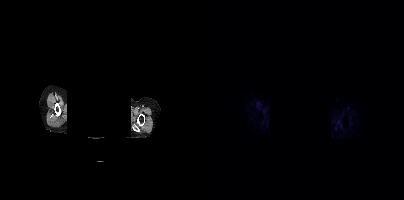
{"modality":"PSMA PET/CT","view":"axial","tracer":"68Ga","image_size":[404,200],"boxes_on":"pet_panel","coord_format":"x0,y0,x1,y1","deidentification":"rectangular block over head set to black","psma_avid_lesions":false}